- Two-panel axial: CT | PSMA PET, [18F]PSMA-1007 tracer
- slice position z = -919 mm
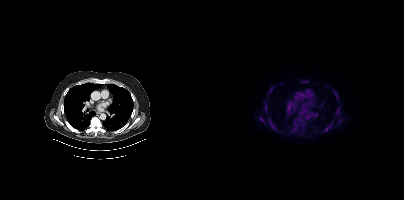
Findings: Coordinates are pixels of the whole 404×200 image, on the PET (right) panel. (showing 15 of 18 foci) PSMA-avid tumor lesion bounding boxes (x0, y0)-(x1, y1): (295, 119)-(302, 125); (268, 117)-(272, 125); (322, 127)-(328, 132); (264, 102)-(268, 106); (302, 80)-(306, 83); (259, 117)-(262, 121); (270, 85)-(274, 89). Small PSMA-avid foci (2 to 4 PET voxels across) near (center x, center y): (337, 112); (274, 127); (293, 129); (269, 91); (337, 96); (332, 123); (304, 128); (281, 83).